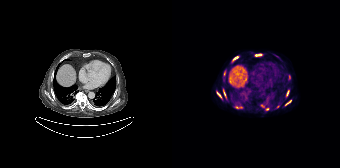
Left: CT. Right: PSMA PET, same axial level, 18F-PSMA tracer. Acquired on Siemens Biograph 64-4R TruePoint. Coordinates are pixels of the whole 340×168 image, on the PET (right) panel. PSMA-avid tumor lesion bounding boxes (x1, y1, x2, y2): x1=216 y1=91 x2=221 y2=98 | x1=235 y1=106 x2=242 y2=108 | x1=255 y1=54 x2=261 y2=56 | x1=223 y1=89 x2=226 y2=97 | x1=286 y1=90 x2=289 y2=96 | x1=232 y1=57 x2=237 y2=61 | x1=224 y1=71 x2=225 y2=75 | x1=285 y1=100 x2=291 y2=105. Small PSMA-avid foci (2 to 4 PET voxels across) near (center x, center y): (267, 109) | (262, 106) | (277, 106).